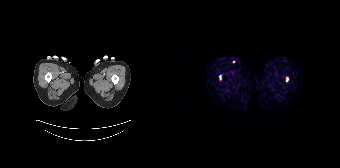
Left: CT. Right: PSMA PET, same axial level, 68Ga-PSMA tracer. Slice position z = -1400 mm. Coordinates are pixels of the whole 340×168 image, on the PET (right) panel. (showing 1 of 2 foci) Small PSMA-avid focus (2 to 4 PET voxels across) near (center x, center y): (287, 79).